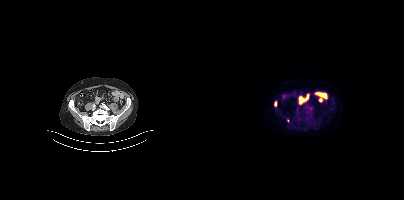
Coordinates are pixels of the whole 404×200 image, on the PET (right) panel. (showing 2 of 3 foci) PSMA-avid tumor lesion bounding box (x0,y0,x1,y1): [274,101,276,106]. Small PSMA-avid focus (2 to 4 PET voxels across) near (center x, center y): (287, 120).